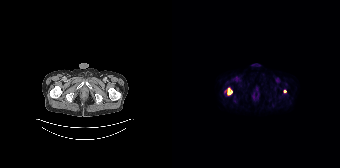
{"modality":"PSMA PET/CT","view":"axial","tracer":"[18F]PSMA-1007","image_size":[340,168],"boxes_on":"pet_panel","coord_format":"x0,y0,x1,y1","lesion_bboxes":[[227,88,232,95]],"small_foci_centers":[[285,91]]}